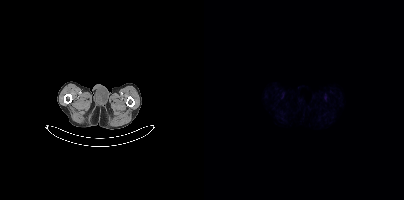
Negative for PSMA-avid disease on this slice.